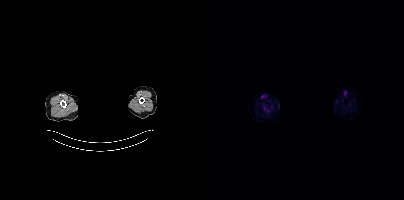
A rectangle over the head was blacked out to remove identifiable facial features.
No PSMA-avid tumor lesions on this slice.